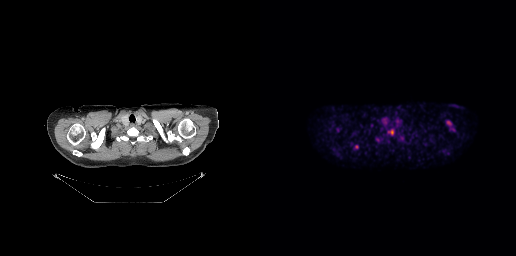
{"modality":"PSMA PET/CT","view":"axial","tracer":"[18F]PSMA-1007","image_size":[516,256],"boxes_on":"pet_panel","coord_format":"x0,y0,x1,y1","lesion_bboxes":[[388,130,393,134],[447,121,451,124]],"small_foci_centers":[[356,146],[337,129]]}